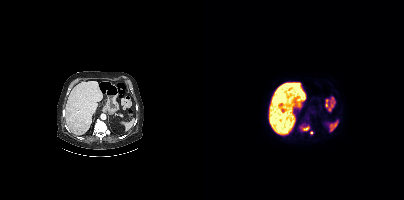
Technique: Left: CT. Right: PSMA PET, same axial level, [18F]PSMA-1007 tracer. acquired on Siemens Biograph mCT Flow 20.
Findings: Coordinates are pixels of the whole 404×200 image, on the PET (right) panel. PSMA-avid tumor lesion bounding box (x0,y0,x1,y1): [300,124,309,131]. Small PSMA-avid focus (2 to 4 PET voxels across) near (center x, center y): (311, 132).